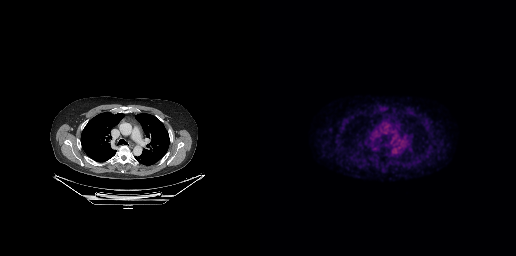
Two-panel axial: CT | PSMA PET, 18F-PSMA tracer. Slice position z = -223 mm. PET matrix 256×256, 2.7 mm in-plane voxel size. No PSMA-avid tumor lesions on this slice.